modality: PSMA PET/CT | tracer: 18F | view: axial | PET matrix: 200×200
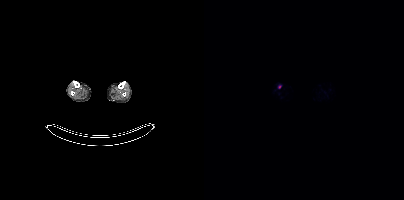
Coordinates are pixels of the whole 404×200 image, on the PET (right) panel. Small PSMA-avid focus (2 to 4 PET voxels across) near (center x, center y): (279, 87).